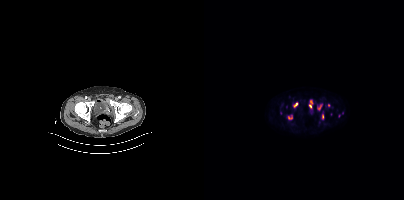
Left: CT. Right: PSMA PET, same axial level, [18F]PSMA-1007 tracer. Slice 56 of 403. PET matrix 200×200, 4.1 mm in-plane voxel size.
Coordinates are pixels of the whole 404×200 image, on the PET (right) panel. PSMA-avid tumor lesion bounding boxes (partial; 2 more foci not listed):
| # | x0 | y0 | x1 | y1 |
|---|---|---|---|---|
| 1 | 318 | 105 | 321 | 109 |
Small PSMA-avid foci (2 to 4 PET voxels across) near (center x, center y): (289, 117); (295, 104); (310, 106).